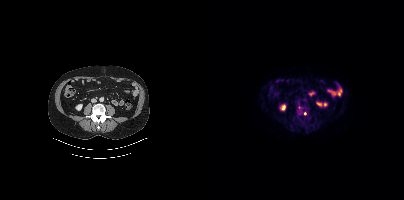
- Two-panel axial: CT | PSMA PET, 18F tracer
- slice 183 of 464
Findings: Coordinates are pixels of the whole 404×200 image, on the PET (right) panel. PSMA-avid tumor lesion bounding box (x0,y0,x1,y1): [296,106,309,118]. Small PSMA-avid focus (2 to 4 PET voxels across) near (center x, center y): (300, 125).